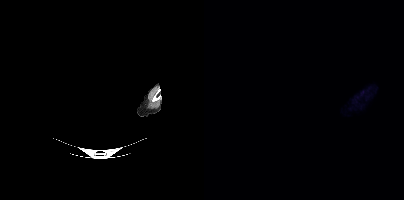
{"modality":"PSMA PET/CT","view":"axial","tracer":"18F","image_size":[404,200],"boxes_on":"pet_panel","coord_format":"x0,y0,x1,y1","psma_avid_lesions":false,"de-identification":"rectangular block over head set to black"}